- Two-panel axial: CT | PSMA PET, 68Ga-PSMA tracer
- slice position z = -770 mm
- PET matrix 256×256, 2.7 mm in-plane voxel size
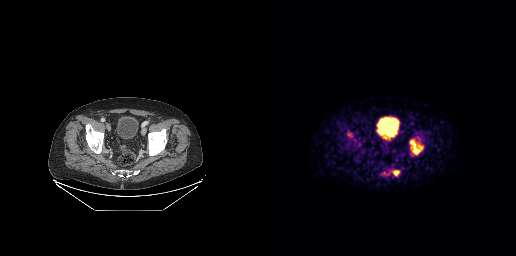
Findings: Coordinates are pixels of the whole 516×256 image, on the PET (right) panel. (showing 3 of 4 foci) PSMA-avid tumor lesion bounding boxes (x0,y0,x1,y1): [410,140,422,154] [393,170,399,175]. Small PSMA-avid focus (2 to 4 PET voxels across) near (center x, center y): (384, 173).